Technique: Left: CT. Right: PSMA PET, same axial level, 68Ga tracer.
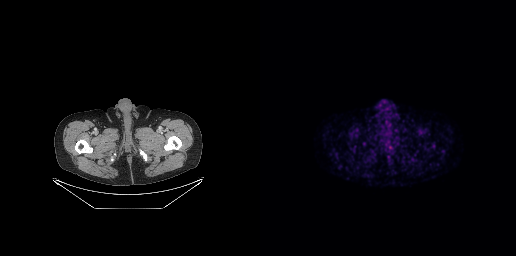
Findings: No tumor lesions annotated on this slice.